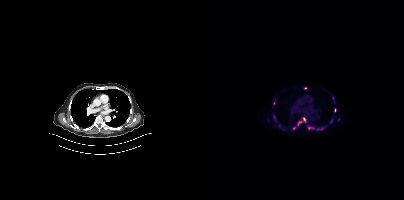
modality: PSMA PET/CT | tracer: 18F-PSMA | view: axial | PET matrix: 200×200
Coordinates are pixels of the whole 404×200 image, on the PET (right) panel. (showing 2 of 3 foci) Small PSMA-avid foci (2 to 4 PET voxels across) near (center x, center y): (305, 87), (304, 119).